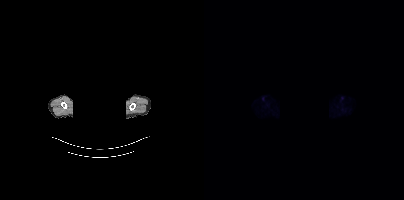
{"modality":"PSMA PET/CT","view":"axial","tracer":"18F","image_size":[404,200],"boxes_on":"pet_panel","coord_format":"x0,y0,x1,y1","psma_avid_lesions":false,"de-identification":"privacy mask over head"}